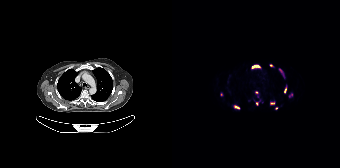
Coordinates are pixels of the whole 340×168 image, on the PET (right) panel. (showing 11 of 12 foci) PSMA-avid tumor lesion bounding boxes (x1, y1, x2, y2): x1=251 y1=64 x2=261 y2=68; x1=233 y1=105 x2=240 y2=109; x1=279 y1=68 x2=284 y2=77; x1=284 y1=85 x2=287 y2=93; x1=270 y1=102 x2=274 y2=104; x1=289 y1=93 x2=292 y2=97; x1=269 y1=64 x2=273 y2=66. Small PSMA-avid foci (2 to 4 PET voxels across) near (center x, center y): (256, 92); (257, 103); (221, 94); (276, 108).